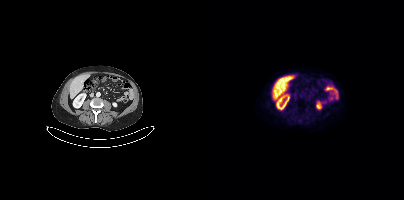
Findings: Negative for PSMA-avid disease on this slice.
Technique: Two-panel axial: CT | PSMA PET, [18F]PSMA-1007 tracer. acquired on Siemens Biograph mCT Flow 20.